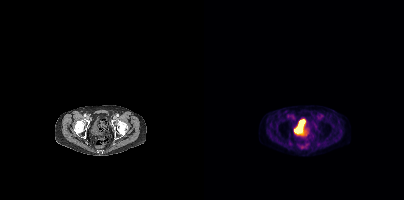
{"modality":"PSMA PET/CT","view":"axial","tracer":"18F-PSMA","image_size":[404,200],"boxes_on":"pet_panel","coord_format":"x0,y0,x1,y1","psma_avid_lesions":false}